Left: CT. Right: PSMA PET, same axial level, 68Ga-PSMA tracer. Acquired on Siemens Biograph 64-4R TruePoint. PET matrix 168×168, 4.1 mm in-plane voxel size.
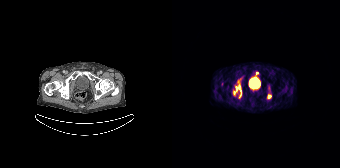
Coordinates are pixels of the whole 340×168 image, on the PET (right) panel. PSMA-avid tumor lesion bounding boxes:
| # | x0 | y0 | x1 | y1 |
|---|---|---|---|---|
| 1 | 233 | 82 | 241 | 98 |
Small PSMA-avid foci (2 to 4 PET voxels across) near (center x, center y): (269, 96); (257, 72).